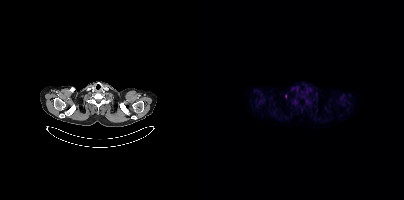
Coordinates are pixels of the whole 404×200 image, on the PET (right) panel. Small PSMA-avid foci (2 to 4 PET voxels across) near (center x, center y): (285, 96) (316, 93).